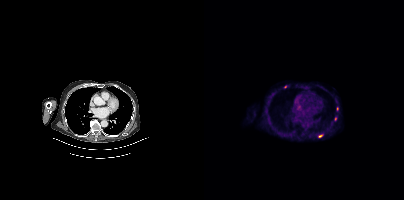
- Paired axial CT (left) and PSMA PET (right), 18F tracer
- acquired on Siemens Biograph mCT Flow 20
- slice 274 of 411
- PET matrix 200×200, 4.1 mm in-plane voxel size
Findings: Coordinates are pixels of the whole 404×200 image, on the PET (right) panel. Small PSMA-avid foci (2 to 4 PET voxels across) near (center x, center y): (320, 136); (273, 94); (285, 86); (335, 119); (337, 108).